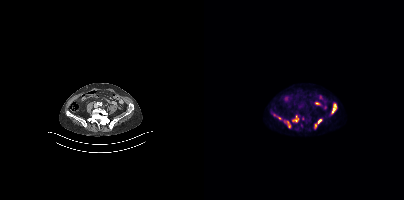
{"modality":"PSMA PET/CT","view":"axial","tracer":"18F-PSMA","image_size":[404,200],"boxes_on":"pet_panel","coord_format":"x0,y0,x1,y1","partial":true,"lesion_bboxes":[[331,102,337,114],[292,115,299,122],[314,119,322,128],[287,121,290,127]],"small_foci_centers":[[279,118]]}